modality: PSMA PET/CT | tracer: 18F | view: axial | PET matrix: 200×200
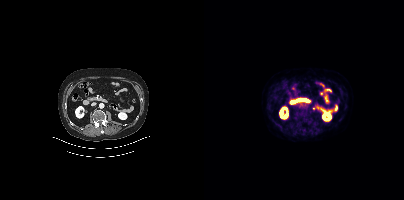
Coordinates are pixels of the whole 404×200 image, on the PET (right) panel. Small PSMA-avid focus (2 to 4 PET voxels across) near (center x, center y): (313, 108).